Technique: Left: CT. Right: PSMA PET, same axial level, [18F]PSMA-1007 tracer. acquired on Siemens Biograph mCT Flow 20. slice 125 of 423. PET matrix 200×200, 4.1 mm in-plane voxel size.
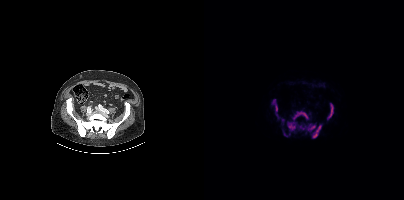
Findings: Coordinates are pixels of the whole 404×200 image, on the PET (right) panel. (showing 9 of 10 foci) PSMA-avid tumor lesion bounding boxes (x0,y0,x1,y1): [293,111,308,120]; [287,122,295,130]; [312,125,321,138]; [327,103,333,119]; [307,124,315,131]; [273,99,277,111]; [300,125,305,129]. Small PSMA-avid foci (2 to 4 PET voxels across) near (center x, center y): (285, 134); (282, 120).